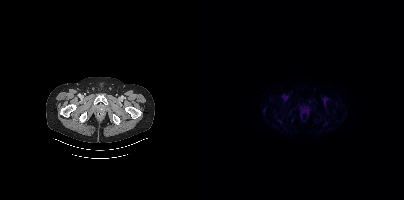
No PSMA-avid tumor lesions on this slice.